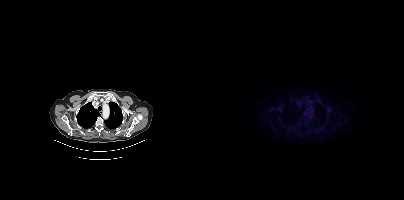
modality: PSMA PET/CT | tracer: 18F-PSMA | view: axial
No PSMA-avid tumor lesions on this slice.